Technique: Paired axial CT (left) and PSMA PET (right), 18F tracer. slice 264 of 411.
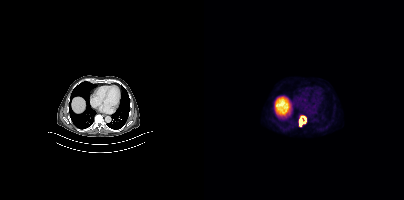
Findings: Coordinates are pixels of the whole 404×200 image, on the PET (right) panel. PSMA-avid tumor lesion bounding box (x1, y1, x2, y2): x1=298 y1=115 x2=306 y2=126.